Technique: Two-panel axial: CT | PSMA PET, [18F]PSMA-1007 tracer. slice 26 of 427. PET matrix 200×200, 4.1 mm in-plane voxel size.
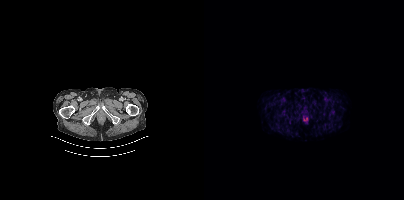
Findings: No tumor lesions annotated on this slice.